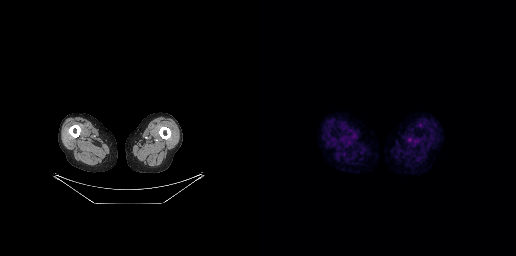
{"modality":"PSMA PET/CT","view":"axial","tracer":"18F-PSMA","image_size":[516,256],"boxes_on":"pet_panel","coord_format":"x0,y0,x1,y1","psma_avid_lesions":false}